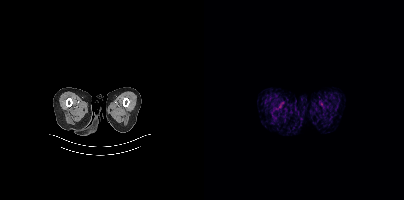
Technique: Paired axial CT (left) and PSMA PET (right), [18F]PSMA-1007 tracer. PET matrix 200×200, 4.1 mm in-plane voxel size.
Findings: No tumor lesions annotated on this slice.